Paired axial CT (left) and PSMA PET (right), [18F]PSMA-1007 tracer.
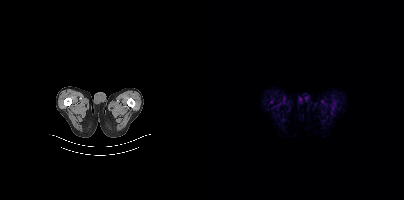
This slice has no annotated PSMA-avid lesion.